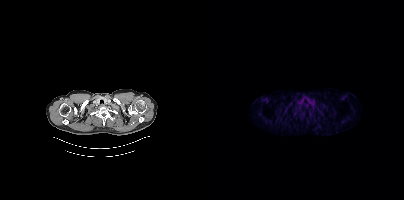
Two-panel axial: CT | PSMA PET, 18F tracer. Slice position z = -336 mm. PET matrix 200×200, 4.1 mm in-plane voxel size. Negative for PSMA-avid disease on this slice.